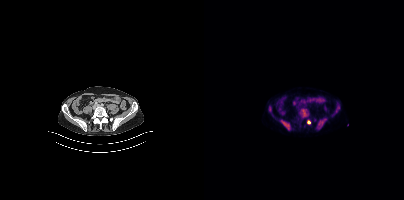
Findings: Coordinates are pixels of the whole 404×200 image, on the PET (right) panel. (showing 4 of 6 foci) PSMA-avid tumor lesion bounding boxes (x0, y0)-(x1, y1): (316, 118)-(326, 129) / (300, 108)-(308, 117) / (281, 120)-(290, 130). Small PSMA-avid focus (2 to 4 PET voxels across) near (center x, center y): (308, 121).
Technique: Two-panel axial: CT | PSMA PET, 18F tracer.